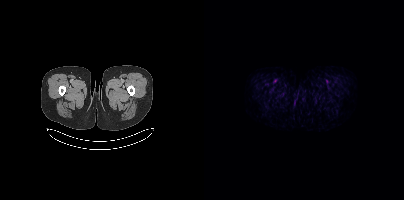
Negative for PSMA-avid disease on this slice.